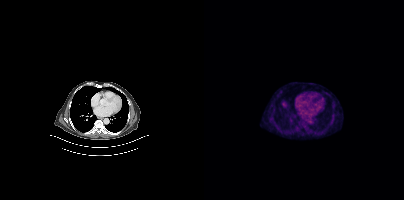
Technique: Paired axial CT (left) and PSMA PET (right), [18F]PSMA-1007 tracer. acquired on Siemens Biograph mCT Flow 20. slice 258 of 387. PET matrix 200×200, 4.1 mm in-plane voxel size.
Findings: This slice has no annotated PSMA-avid lesion.